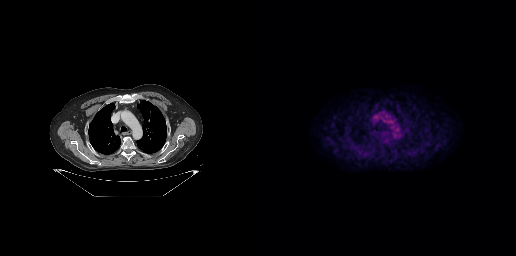
Left: CT. Right: PSMA PET, same axial level, 18F tracer. Acquired on GE Discovery 690. No PSMA-avid tumor lesions on this slice.